Technique: Two-panel axial: CT | PSMA PET, 18F-PSMA tracer. slice position z = -631 mm.
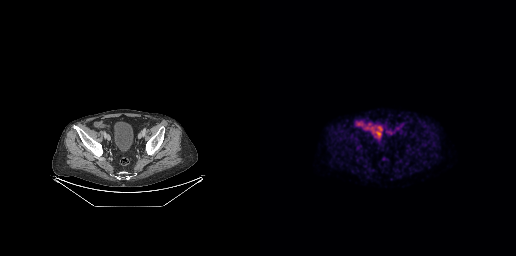
Findings: Negative for PSMA-avid disease on this slice.